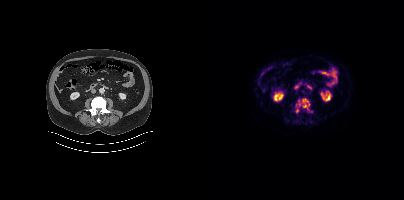
Coordinates are pixels of the whole 404×200 image, on the PET (right) panel. PSMA-avid tumor lesion bounding box (x0, y0)-(x1, y1): (295, 98)-(309, 112). Small PSMA-avid foci (2 to 4 PET voxels across) near (center x, center y): (308, 110); (311, 111).